Two-panel axial: CT | PSMA PET, 18F-PSMA tracer.
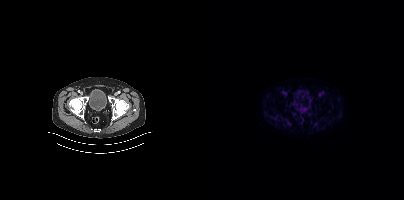
No tumor lesions annotated on this slice.